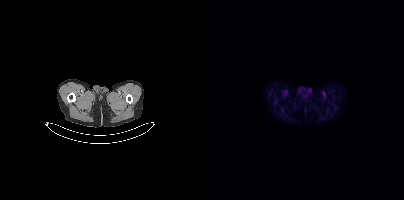
Two-panel axial: CT | PSMA PET, 18F-PSMA tracer. PET matrix 200×200, 4.1 mm in-plane voxel size. No PSMA-avid tumor lesions on this slice.